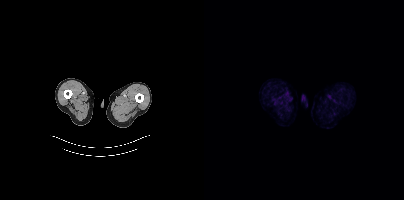
{"modality":"PSMA PET/CT","view":"axial","tracer":"18F","image_size":[404,200],"boxes_on":"pet_panel","coord_format":"x0,y0,x1,y1","psma_avid_lesions":false}